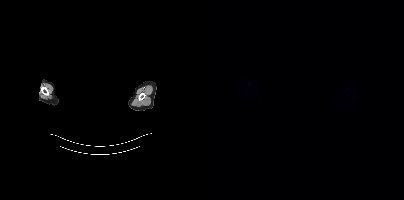
modality: PSMA PET/CT | tracer: 18F | view: axial | PET matrix: 200×200 | de-identification: facial region redacted
Negative for PSMA-avid disease on this slice.